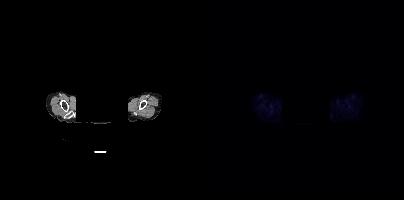
This slice has no annotated PSMA-avid lesion. Paired axial CT (left) and PSMA PET (right), 18F tracer. Acquired on Siemens Biograph mCT Flow 20. Slice 355 of 401. Any black rectangle over the head is a privacy mask, not anatomy.